- Left: CT. Right: PSMA PET, same axial level, 18F tracer
- slice position z = -1003 mm
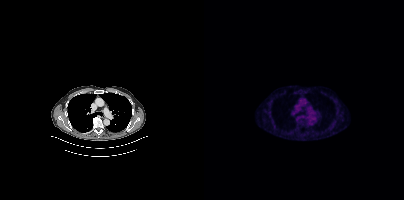
Findings: No PSMA-avid tumor lesions on this slice.